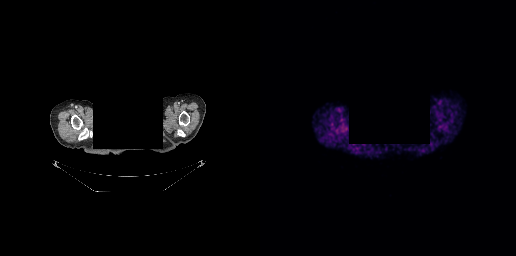
Negative for PSMA-avid disease on this slice.
modality: PSMA PET/CT | tracer: 68Ga-PSMA | view: axial | de-identification: head region blanked (face removed)